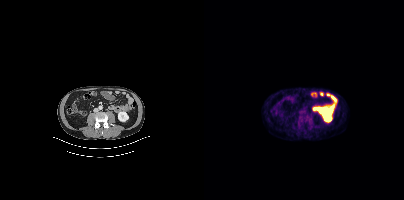
{"modality":"PSMA PET/CT","view":"axial","tracer":"[18F]PSMA-1007","image_size":[404,200],"boxes_on":"pet_panel","coord_format":"x0,y0,x1,y1","lesion_bboxes":[[299,111,310,123]]}